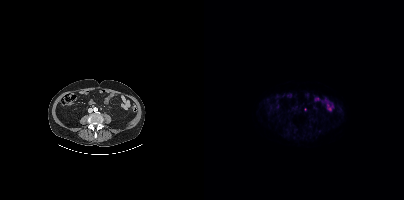
{"modality":"PSMA PET/CT","view":"axial","tracer":"18F","image_size":[404,200],"boxes_on":"pet_panel","coord_format":"x0,y0,x1,y1","lesion_bboxes":[],"small_foci_centers":[[305,109]]}